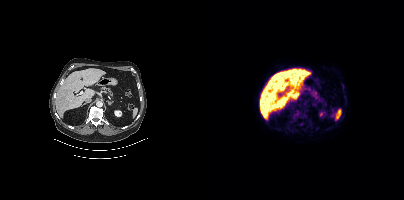
modality: PSMA PET/CT | tracer: 18F-PSMA | view: axial
No PSMA-avid tumor lesions on this slice.